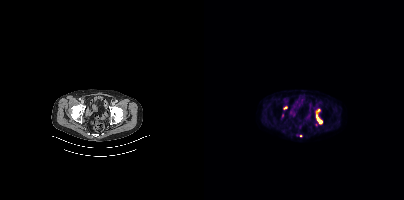
Coordinates are pixels of the whole 404×200 image, on the PET (right) panel. PSMA-avid tumor lesion bounding box (x0, y0)-(x1, y1): (316, 109)-(322, 123). Small PSMA-avid foci (2 to 4 PET voxels across) near (center x, center y): (285, 108); (300, 135).